Paired axial CT (left) and PSMA PET (right), [18F]PSMA-1007 tracer. Acquired on GE Discovery 690. Slice 64 of 263. PET matrix 256×256, 2.7 mm in-plane voxel size.
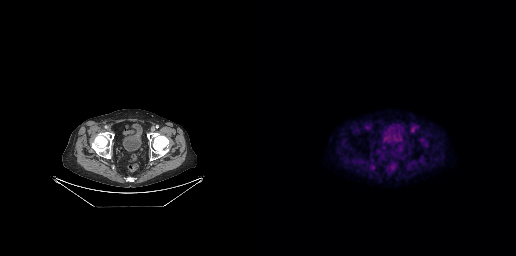
No tumor lesions annotated on this slice.